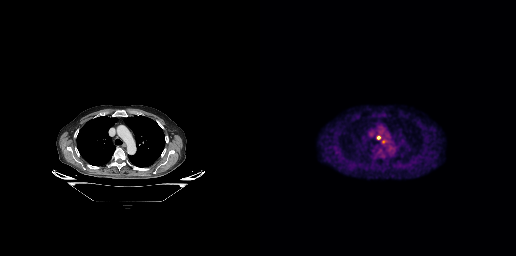
modality: PSMA PET/CT | tracer: [18F]PSMA-1007 | view: axial | PET matrix: 256×256
Coordinates are pixels of the whole 516×256 image, on the PET (right) panel. Small PSMA-avid focus (2 to 4 PET voxels across) near (center x, center y): (378, 137).